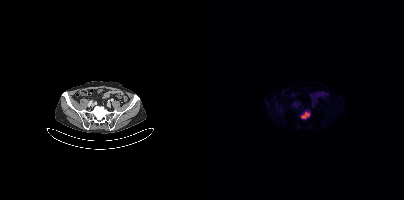
Coordinates are pixels of the whole 404×200 image, on the PET (right) panel. PSMA-avid tumor lesion bounding box (x0,y0,x1,y1): [301,111,310,118]. Two-panel axial: CT | PSMA PET, 18F tracer. PET matrix 200×200, 4.1 mm in-plane voxel size.